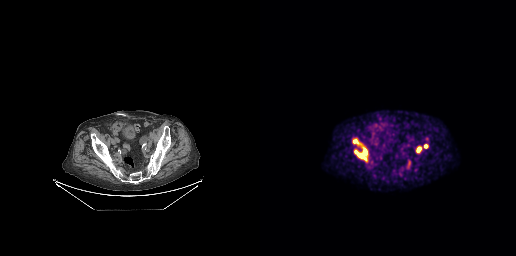
Coordinates are pixels of the whole 516×256 image, on the PET (right) panel. PSMA-avid tumor lesion bounding boxes (x0,y0,x1,y1): [354,147,367,160]; [353,139,358,143]; [417,146,421,151]; [424,144,427,148].